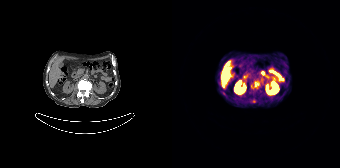
{"modality":"PSMA PET/CT","view":"axial","tracer":"[68Ga]Ga-PSMA-11","image_size":[340,168],"boxes_on":"pet_panel","coord_format":"x0,y0,x1,y1","lesion_bboxes":[[252,82,259,88]]}